modality: PSMA PET/CT | tracer: 18F-PSMA | view: axial
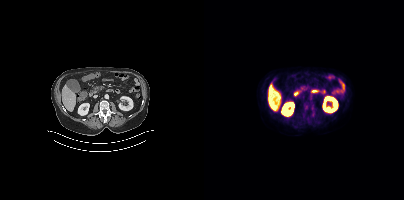
Coordinates are pixels of the whole 404×200 image, on the PET (right) panel. PSMA-avid tumor lesion bounding box (x0, y0)-(x1, y1): (304, 105)-(306, 109).